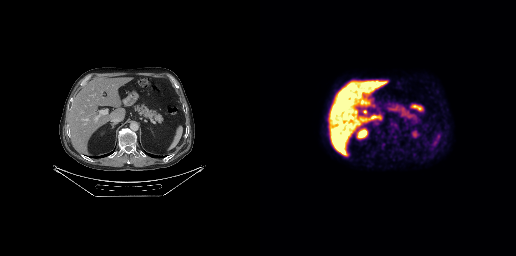
Left: CT. Right: PSMA PET, same axial level, [18F]PSMA-1007 tracer. Slice 158 of 263. PET matrix 256×256, 2.7 mm in-plane voxel size. Negative for PSMA-avid disease on this slice.